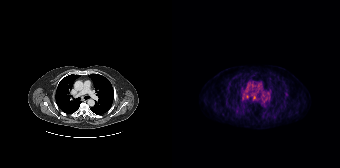
Paired axial CT (left) and PSMA PET (right), 18F-PSMA tracer. Slice position z = -796 mm. Coordinates are pixels of the whole 340×168 image, on the PET (right) panel. (showing 1 of 2 foci) Small PSMA-avid focus (2 to 4 PET voxels across) near (center x, center y): (254, 97).